modality: PSMA PET/CT | tracer: 18F-PSMA | view: axial
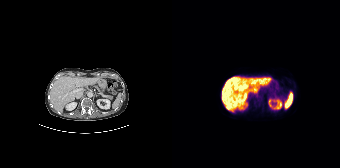
No PSMA-avid tumor lesions on this slice.